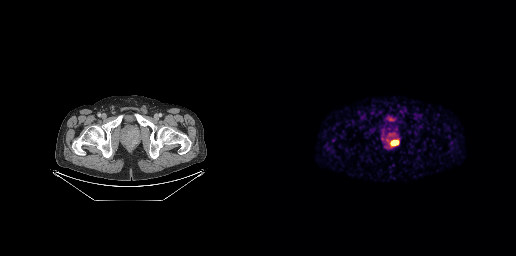
{"modality":"PSMA PET/CT","view":"axial","tracer":"68Ga-PSMA","image_size":[516,256],"boxes_on":"pet_panel","coord_format":"x0,y0,x1,y1","lesion_bboxes":[[391,140,398,145]]}